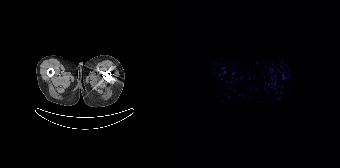
{"modality":"PSMA PET/CT","view":"axial","tracer":"18F","image_size":[340,168],"boxes_on":"pet_panel","coord_format":"x0,y0,x1,y1","psma_avid_lesions":false}